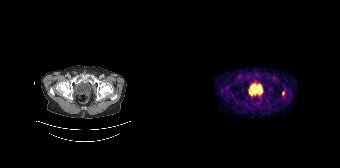
Coordinates are pixels of the whole 340×168 image, on the PET (right) panel. Small PSMA-avid focus (2 to 4 PET voxels across) near (center x, center y): (283, 93). Left: CT. Right: PSMA PET, same axial level, [68Ga]Ga-PSMA-11 tracer. Acquired on Siemens Biograph 64-4R TruePoint. PET matrix 168×168, 4.1 mm in-plane voxel size.